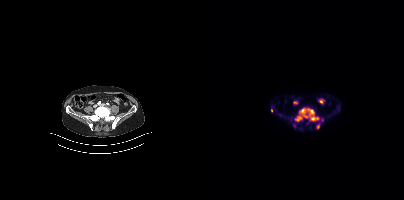
Two-panel axial: CT | PSMA PET, [18F]PSMA-1007 tracer. PET matrix 200×200, 4.1 mm in-plane voxel size.
Coordinates are pixels of the whole 404×200 image, on the PET (right) panel. PSMA-avid tumor lesion bounding boxes:
| # | x0 | y0 | x1 | y1 |
|---|---|---|---|---|
| 1 | 293 | 109 | 319 | 127 |
| 2 | 316 | 124 | 319 | 129 |
Small PSMA-avid foci (2 to 4 PET voxels across) near (center x, center y): (271, 110); (322, 119).